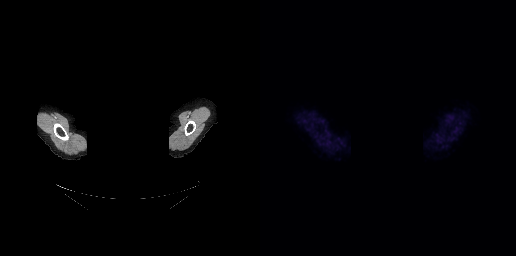
No PSMA-avid tumor lesions on this slice.
An anonymization step blacked out a rectangle over the head in this scan.